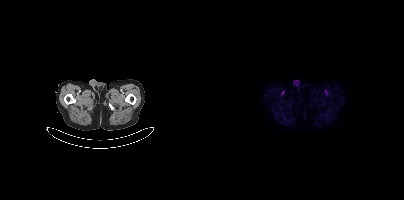
No PSMA-avid tumor lesions on this slice.
modality: PSMA PET/CT | tracer: 18F-PSMA | view: axial